- Left: CT. Right: PSMA PET, same axial level, 68Ga-PSMA tracer
- acquired on GE Discovery 690
- PET matrix 256×256, 2.7 mm in-plane voxel size
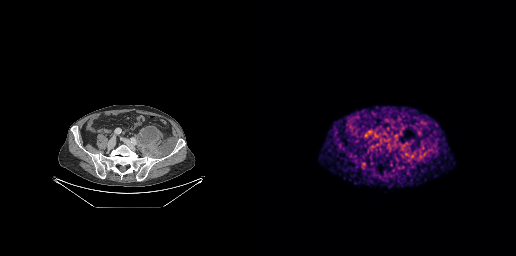
Findings: Coordinates are pixels of the whole 516×256 image, on the PET (right) panel. Small PSMA-avid foci (2 to 4 PET voxels across) near (center x, center y): (406, 154); (412, 156).